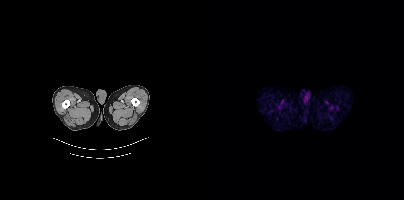
- Left: CT. Right: PSMA PET, same axial level, 18F-PSMA tracer
- slice position z = -1555 mm
Findings: No PSMA-avid tumor lesions on this slice.